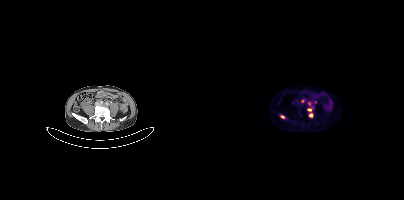
{"modality":"PSMA PET/CT","view":"axial","tracer":"68Ga","image_size":[404,200],"boxes_on":"pet_panel","coord_format":"x0,y0,x1,y1","lesion_bboxes":[[307,107,313,111],[309,113,313,117],[280,115,284,118]],"small_foci_centers":[[309,103],[302,101],[315,101]]}